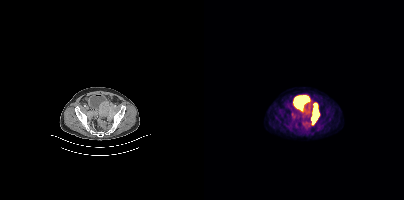
{"image_size":[404,200],"boxes_on":"pet_panel","coord_format":"x0,y0,x1,y1","lesion_bboxes":[[311,103,319,124],[304,109,311,115]],"small_foci_centers":[[292,116]],"modality":"PSMA PET/CT","view":"axial","tracer":"18F"}